modality: PSMA PET/CT | tracer: [18F]PSMA-1007 | view: axial | PET matrix: 200×200
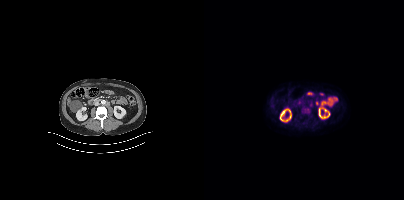
Negative for PSMA-avid disease on this slice.